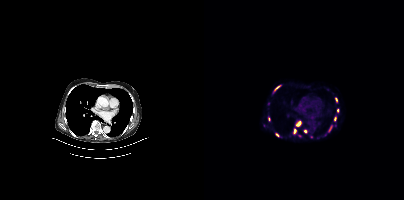
Findings: Coordinates are pixels of the whole 404×200 image, on the PET (right) panel. (showing 11 of 12 foci) PSMA-avid tumor lesion bounding boxes (x0, y0)-(x1, y1): (296, 122)-(301, 126) / (293, 129)-(296, 134) / (329, 126)-(331, 131) / (275, 86)-(279, 90). Small PSMA-avid foci (2 to 4 PET voxels across) near (center x, center y): (277, 134) / (305, 131) / (336, 99) / (334, 118) / (268, 119) / (337, 110) / (299, 135).
Technique: Paired axial CT (left) and PSMA PET (right), 68Ga-PSMA tracer. acquired on Siemens Biograph mCT Flow 20.